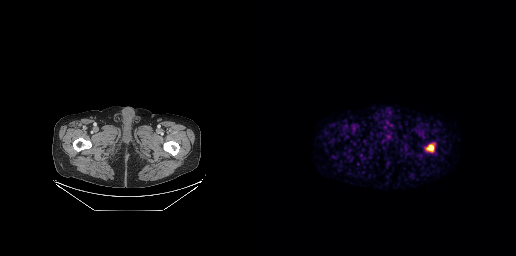
- Paired axial CT (left) and PSMA PET (right), 68Ga-PSMA tracer
- PET matrix 256×256, 2.7 mm in-plane voxel size
Findings: Coordinates are pixels of the whole 516×256 image, on the PET (right) panel. PSMA-avid tumor lesion bounding box (x1, y1, x2, y2): x1=427 y1=145 x2=433 y2=151.